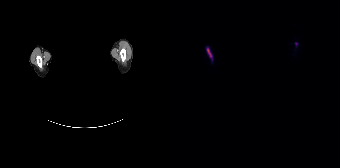
Coordinates are pixels of the whole 340×168 image, on the PET (right) panel. PSMA-avid tumor lesion bounding box (x0, y0)-(x1, y1): (207, 48)-(212, 57). Small PSMA-avid focus (2 to 4 PET voxels across) near (center x, center y): (296, 44).
Face de-identified by blanking a block of the head.